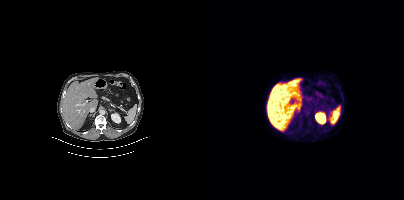
- Two-panel axial: CT | PSMA PET, 18F-PSMA tracer
- slice position z = -482 mm
- PET matrix 200×200, 4.1 mm in-plane voxel size
Findings: This slice has no annotated PSMA-avid lesion.